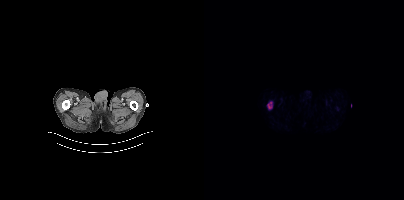
Coordinates are pixels of the whole 404×200 image, on the PET (right) panel. PSMA-avid tumor lesion bounding box (x0, y0)-(x1, y1): (267, 102)-(272, 108).
modality: PSMA PET/CT | tracer: [18F]PSMA-1007 | view: axial